Left: CT. Right: PSMA PET, same axial level, [18F]PSMA-1007 tracer. Acquired on Siemens Biograph mCT Flow 20. PET matrix 200×200, 4.1 mm in-plane voxel size.
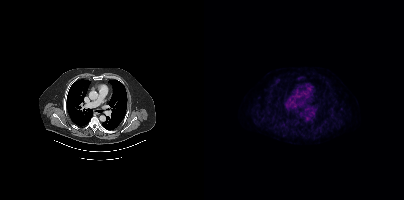
Negative for PSMA-avid disease on this slice.